Two-panel axial: CT | PSMA PET, 68Ga-PSMA tracer. Slice position z = 601 mm.
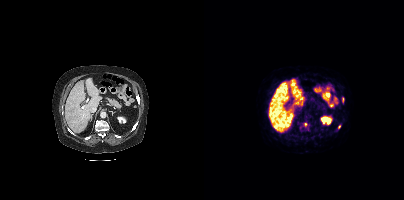
Coordinates are pixels of the whole 404×200 image, on the PET (right) panel. PSMA-avid tumor lesion bounding boxes:
| # | x0 | y0 | x1 | y1 |
|---|---|---|---|---|
| 1 | 342 | 97 | 344 | 102 |
Small PSMA-avid foci (2 to 4 PET voxels across) near (center x, center y): (339, 126); (305, 124).